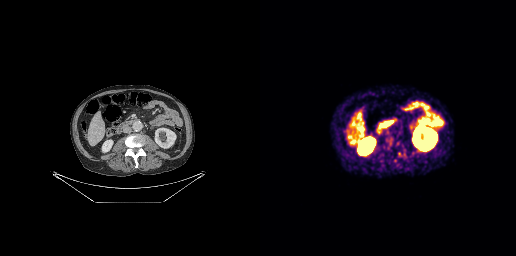
{"image_size":[516,256],"boxes_on":"pet_panel","coord_format":"x0,y0,x1,y1","partial":true,"lesion_bboxes":[[390,139,391,144]],"modality":"PSMA PET/CT","view":"axial","tracer":"68Ga"}